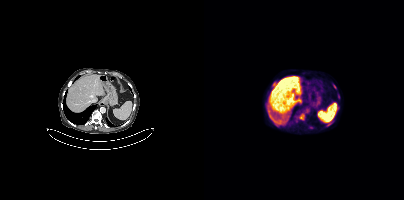
Coordinates are pixels of the whole 404×200 image, on the PET (right) panel. PSMA-avid tumor lesion bounding boxes:
| # | x0 | y0 | x1 | y1 |
|---|---|---|---|---|
| 1 | 299 | 113 | 304 | 120 |
Small PSMA-avid focus (2 to 4 PET voxels across) near (center x, center y): (334, 86).
Paired axial CT (left) and PSMA PET (right), 18F tracer. Slice 199 of 373. PET matrix 200×200, 4.1 mm in-plane voxel size.